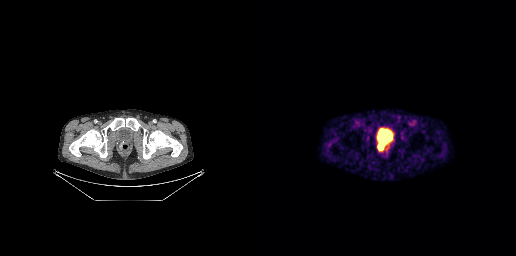
{"modality":"PSMA PET/CT","view":"axial","tracer":"[68Ga]Ga-PSMA-11","image_size":[516,256],"boxes_on":"pet_panel","coord_format":"x0,y0,x1,y1","lesion_bboxes":[[378,141,386,150]]}